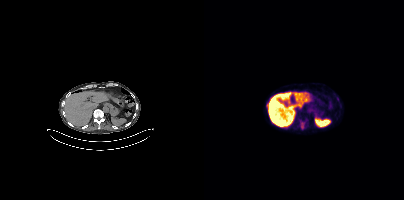
Technique: Left: CT. Right: PSMA PET, same axial level, 18F tracer. acquired on Siemens Biograph mCT Flow 20. PET matrix 200×200, 4.1 mm in-plane voxel size.
Findings: Coordinates are pixels of the whole 404×200 image, on the PET (right) panel. Small PSMA-avid focus (2 to 4 PET voxels across) near (center x, center y): (266, 105).